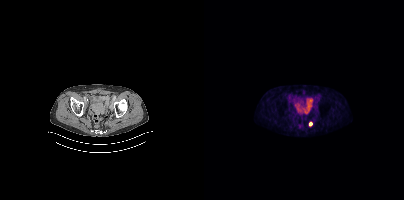
- Left: CT. Right: PSMA PET, same axial level, [18F]PSMA-1007 tracer
- slice position z = -1574 mm
- PET matrix 200×200, 4.1 mm in-plane voxel size
Findings: Coordinates are pixels of the whole 404×200 image, on the PET (right) panel. Small PSMA-avid focus (2 to 4 PET voxels across) near (center x, center y): (310, 123).